modality: PSMA PET/CT | tracer: [68Ga]Ga-PSMA-11 | view: axial | PET matrix: 256×256 | deidentification: privacy mask over head
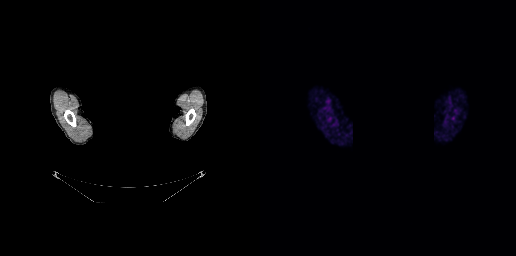
No PSMA-avid tumor lesions on this slice.